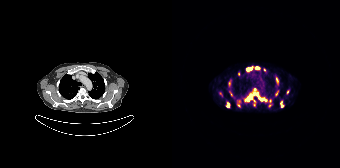
Coordinates are pixels of the whole 340×168 image, on the PET (right) panel. (showing 12 of 17 foci) PSMA-avid tumor lesion bounding boxes (x0, y0)-(x1, y1): (259, 97)-(267, 101); (237, 100)-(240, 107); (248, 95)-(252, 100); (247, 68)-(251, 70); (281, 102)-(283, 107). Small PSMA-avid foci (2 to 4 PET voxels across) near (center x, center y): (257, 67); (264, 69); (229, 82); (287, 92); (244, 100); (228, 103); (227, 106). Left: CT. Right: PSMA PET, same axial level, 68Ga-PSMA tracer. Slice position z = -348 mm. PET matrix 168×168, 4.1 mm in-plane voxel size.